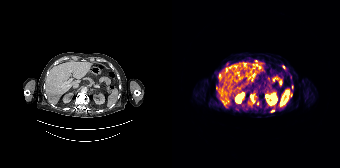
Coordinates are pixels of the whole 340×168 image, on the PET (right) panel. (showing 4 of 7 foci) PSMA-avid tumor lesion bounding box (x1, y1, x2, y2): x1=251 y1=95 x2=255 y2=103. Small PSMA-avid foci (2 to 4 PET voxels across) near (center x, center y): (256, 61) | (292, 87) | (272, 110). Two-panel axial: CT | PSMA PET, 68Ga tracer. PET matrix 168×168, 4.1 mm in-plane voxel size.